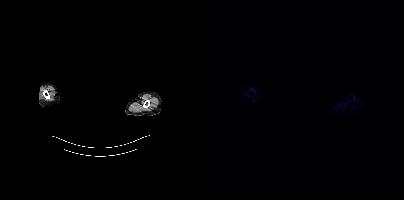
- Left: CT. Right: PSMA PET, same axial level, [18F]PSMA-1007 tracer
- acquired on Siemens Biograph mCT Flow 20
- the face region was removed for patient privacy by blanking a rectangle over the head
Findings: This slice has no annotated PSMA-avid lesion.